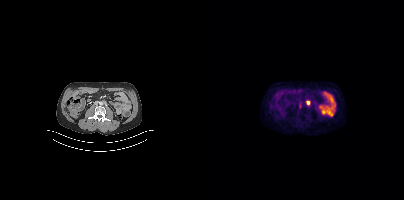
{"modality":"PSMA PET/CT","view":"axial","tracer":"[18F]PSMA-1007","image_size":[404,200],"boxes_on":"pet_panel","coord_format":"x0,y0,x1,y1","lesion_bboxes":[[306,101,310,104]],"small_foci_centers":[[300,105]]}